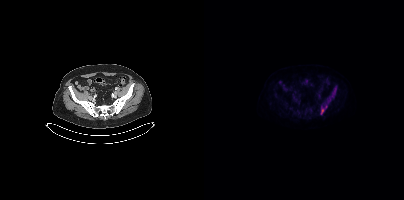
{"image_size":[404,200],"boxes_on":"pet_panel","coord_format":"x0,y0,x1,y1","partial":true,"lesion_bboxes":[[321,109,323,113]],"modality":"PSMA PET/CT","view":"axial","tracer":"[18F]PSMA-1007"}